Paired axial CT (left) and PSMA PET (right), 18F-PSMA tracer. Acquired on Siemens Biograph mCT Flow 20. PET matrix 200×200, 4.1 mm in-plane voxel size.
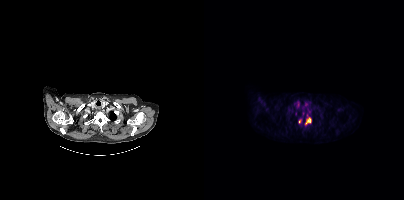
Coordinates are pixels of the whole 404×200 image, on the PET (right) panel. PSMA-avid tumor lesion bounding box (x0,y0,x1,y1): [305,117,311,124]. Small PSMA-avid focus (2 to 4 PET voxels across) near (center x, center y): (299, 121).